Two-panel axial: CT | PSMA PET, 18F-PSMA tracer. Acquired on Siemens Biograph mCT Flow 20. Slice 373 of 442. PET matrix 200×200, 4.1 mm in-plane voxel size. An anonymization step blacked out a rectangle in this scan.
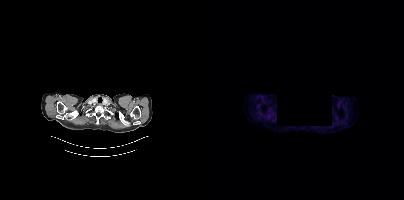
No PSMA-avid tumor lesions on this slice.